A region was redacted for de-identification by setting it to black.
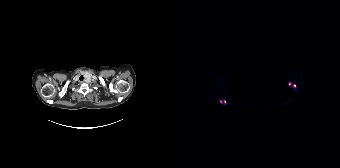
Coordinates are pixels of the whole 340×168 image, on the PET (right) panel. Small PSMA-avid foci (2 to 4 PET voxels across) near (center x, center y): (294, 85) | (221, 101) | (290, 84) | (224, 101).